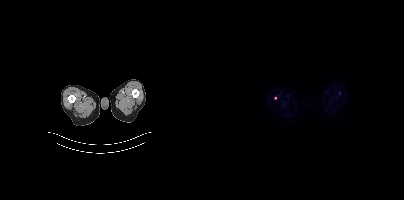
Findings: Coordinates are pixels of the whole 404×200 image, on the PET (right) panel. Small PSMA-avid focus (2 to 4 PET voxels across) near (center x, center y): (275, 97).
- Two-panel axial: CT | PSMA PET, 18F-PSMA tracer
- slice position z = -1614 mm